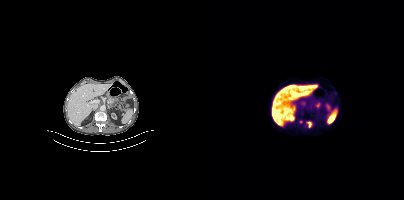
modality: PSMA PET/CT | tracer: 18F-PSMA | view: axial | PET matrix: 200×200
Coordinates are pixels of the whole 404×200 image, on the PET (right) panel. PSMA-avid tumor lesion bounding box (x0, y0)-(x1, y1): (308, 121)-(311, 127). Small PSMA-avid focus (2 to 4 PET voxels across) near (center x, center y): (300, 121).